Paired axial CT (left) and PSMA PET (right), 68Ga-PSMA tracer. Slice 125 of 195. PET matrix 168×168, 4.1 mm in-plane voxel size.
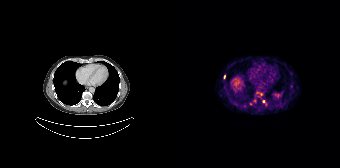
Coordinates are pixels of the whole 340×168 image, on the PET (right) panel. (showing 4 of 5 foci) Small PSMA-avid foci (2 to 4 PET voxels across) near (center x, center y): (250, 103), (224, 76), (244, 106), (263, 101).